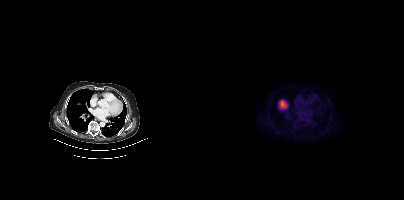
{"modality":"PSMA PET/CT","view":"axial","tracer":"18F-PSMA","image_size":[404,200],"boxes_on":"pet_panel","coord_format":"x0,y0,x1,y1","lesion_bboxes":[],"small_foci_centers":[[277,132]]}